Left: CT. Right: PSMA PET, same axial level, 68Ga-PSMA tracer. PET matrix 256×256, 2.7 mm in-plane voxel size.
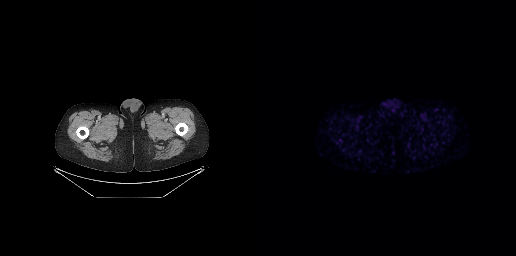
This slice has no annotated PSMA-avid lesion.